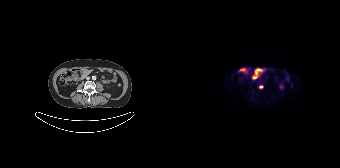
{"modality":"PSMA PET/CT","view":"axial","tracer":"[18F]PSMA-1007","image_size":[340,168],"boxes_on":"pet_panel","coord_format":"x0,y0,x1,y1","partial":true,"lesion_bboxes":[]}